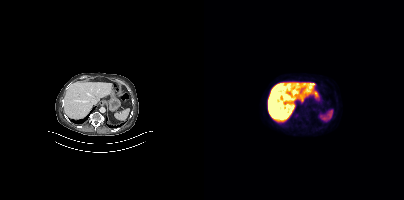
{"modality":"PSMA PET/CT","view":"axial","tracer":"18F-PSMA","image_size":[404,200],"boxes_on":"pet_panel","coord_format":"x0,y0,x1,y1","psma_avid_lesions":false}